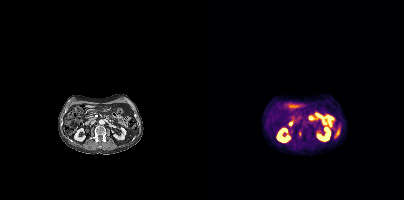
Technique: Paired axial CT (left) and PSMA PET (right), 18F tracer. acquired on Siemens Biograph mCT Flow 20. PET matrix 200×200, 4.1 mm in-plane voxel size.
Findings: Coordinates are pixels of the whole 404×200 image, on the PET (right) panel. PSMA-avid tumor lesion bounding box (x1, y1, x2, y2): x1=299 y1=131 x2=301 y2=136.